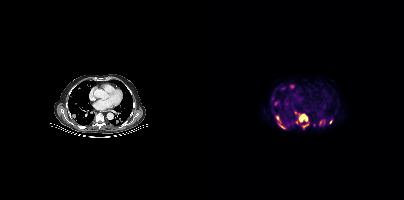
Two-panel axial: CT | PSMA PET, [18F]PSMA-1007 tracer. Slice 729 of 963. PET matrix 200×200, 4.1 mm in-plane voxel size. Coordinates are pixels of the whole 404×200 image, on the PET (right) panel. PSMA-avid tumor lesion bounding boxes (x0,y0,x1,y1): [294,111,307,124] [276,115,285,128] [290,85,294,88] [319,121,322,125] [303,124,308,127] [274,102,278,105]. Small PSMA-avid foci (2 to 4 PET voxels across) near (center x, center y): (330, 121) (272, 98) (283, 88) (313, 124).